Left: CT. Right: PSMA PET, same axial level, 18F tracer. Slice 193 of 421.
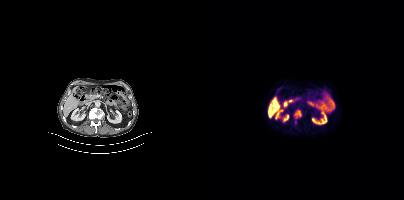
Coordinates are pixels of the whole 404×200 image, on the PET (right) panel. PSMA-avid tumor lesion bounding boxes (partial; 2 more foci not listed):
| # | x0 | y0 | x1 | y1 |
|---|---|---|---|---|
| 1 | 294 | 110 | 301 | 118 |